Technique: Paired axial CT (left) and PSMA PET (right), 18F-PSMA tracer.
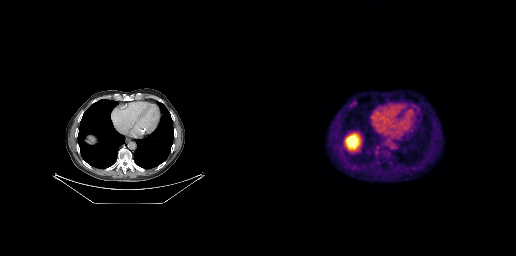
Findings: Coordinates are pixels of the whole 516×256 image, on the PET (right) panel. PSMA-avid tumor lesion bounding box (x0, y0)-(x1, y1): (349, 101)-(356, 107).